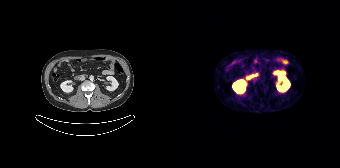
Negative for PSMA-avid disease on this slice.